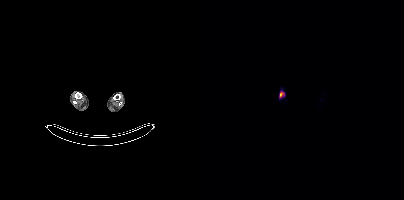
Two-panel axial: CT | PSMA PET, 18F-PSMA tracer. Coordinates are pixels of the whole 404×200 image, on the PET (right) panel. PSMA-avid tumor lesion bounding box (x0,y0,x1,y1): [279,91,284,97].